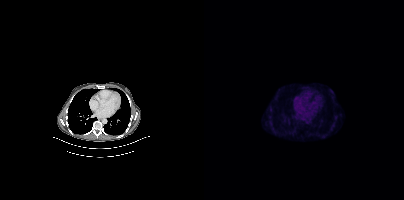
Findings: No PSMA-avid tumor lesions on this slice.
- Two-panel axial: CT | PSMA PET, 18F tracer
- acquired on Siemens Biograph mCT Flow 20